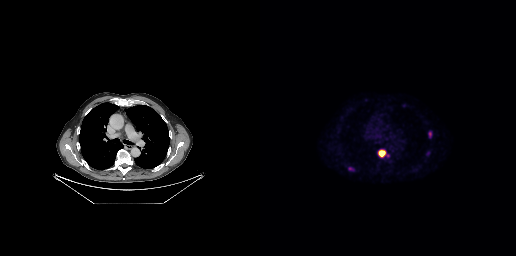
- Left: CT. Right: PSMA PET, same axial level, [18F]PSMA-1007 tracer
- acquired on GE Discovery 690
Findings: Coordinates are pixels of the whole 516×256 image, on the PET (right) panel. PSMA-avid tumor lesion bounding boxes (x1, y1, x2, y2): x1=378 y1=149 x2=388 y2=157; x1=429 y1=132 x2=431 y2=137. Small PSMA-avid focus (2 to 4 PET voxels across) near (center x, center y): (350, 168).